modality: PSMA PET/CT | tracer: [18F]PSMA-1007 | view: axial
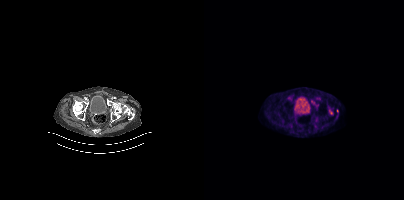
Coordinates are pixels of the whole 404×200 image, on the PET (right) panel. (showing 3 of 5 foci) PSMA-avid tumor lesion bounding box (x0,y0,x1,y1): [311,100,318,105]. Small PSMA-avid foci (2 to 4 PET voxels across) near (center x, center y): (335, 117) (332, 115).